modality: PSMA PET/CT | tracer: 18F-PSMA | view: axial | PET matrix: 256×256 | de-identification: region redacted
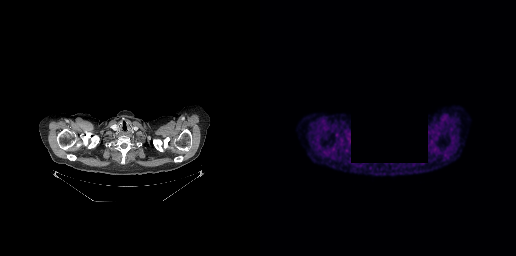
No PSMA-avid tumor lesions on this slice.